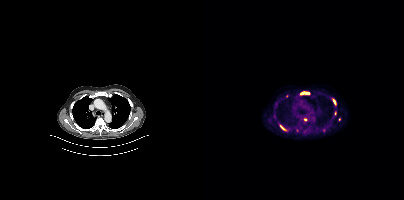
- Paired axial CT (left) and PSMA PET (right), 18F tracer
- acquired on Siemens Biograph mCT Flow 20
Findings: Coordinates are pixels of the whole 404×200 image, on the PET (right) panel. (showing 7 of 8 foci) PSMA-avid tumor lesion bounding boxes (x0, y0)-(x1, y1): (300, 91)-(309, 95) / (279, 124)-(286, 130) / (332, 99)-(336, 104). Small PSMA-avid foci (2 to 4 PET voxels across) near (center x, center y): (305, 119) / (335, 113) / (286, 95) / (339, 119).